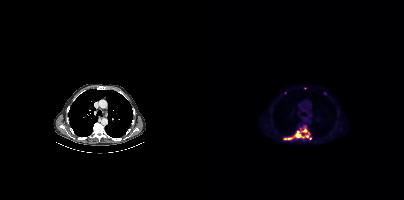
Left: CT. Right: PSMA PET, same axial level, 18F-PSMA tracer. Slice 302 of 435. PET matrix 200×200, 4.1 mm in-plane voxel size.
Coordinates are pixels of the whole 404×200 image, on the PET (right) panel. PSMA-avid tumor lesion bounding boxes (partial; 1 more focus not listed):
| # | x0 | y0 | x1 | y1 |
|---|---|---|---|---|
| 1 | 284 | 129 | 302 | 139 |
| 2 | 304 | 126 | 309 | 134 |
Small PSMA-avid foci (2 to 4 PET voxels across) near (center x, center y): (325, 93); (303, 137); (307, 136); (284, 92); (310, 138).